- Paired axial CT (left) and PSMA PET (right), 18F tracer
- acquired on Siemens Biograph mCT Flow 20
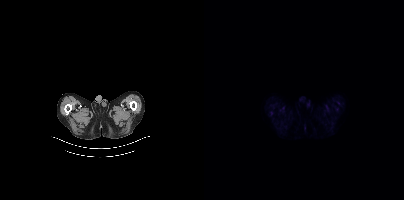
Findings: No tumor lesions annotated on this slice.